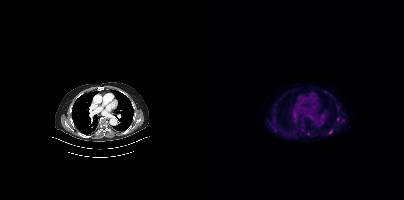
Paired axial CT (left) and PSMA PET (right), 18F tracer. Coordinates are pixels of the whole 404×200 image, on the PET (right) panel. (showing 6 of 7 foci) Small PSMA-avid foci (2 to 4 PET voxels across) near (center x, center y): (330, 131), (308, 133), (325, 91), (337, 118), (302, 129), (272, 126).